- Left: CT. Right: PSMA PET, same axial level, 68Ga-PSMA tracer
- slice 112 of 165
- PET matrix 168×168, 4.1 mm in-plane voxel size
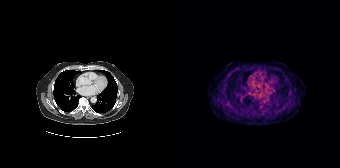
Findings: No PSMA-avid tumor lesions on this slice.